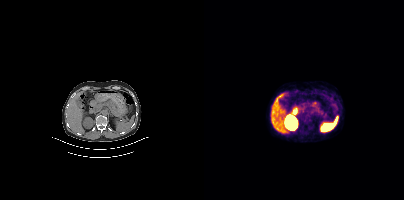
Technique: Paired axial CT (left) and PSMA PET (right), 68Ga-PSMA tracer. slice position z = -753 mm.
Findings: Negative for PSMA-avid disease on this slice.